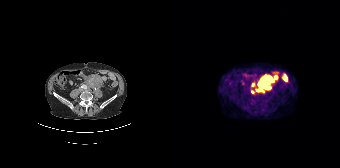
Findings: Coordinates are pixels of the whole 340×168 image, on the PET (right) panel. PSMA-avid tumor lesion bounding box (x1, y1, x2, y2): x1=257 y1=75 x2=273 y2=91. Small PSMA-avid foci (2 to 4 PET voxels across) near (center x, center y): (253, 84) / (252, 92).
Technique: Two-panel axial: CT | PSMA PET, 68Ga-PSMA tracer. slice 58 of 165. PET matrix 168×168, 4.1 mm in-plane voxel size.